Paired axial CT (left) and PSMA PET (right), 18F-PSMA tracer. Acquired on Siemens Biograph mCT Flow 20. PET matrix 200×200, 4.1 mm in-plane voxel size.
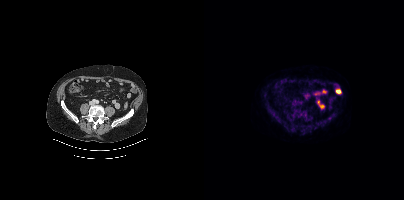
This slice has no annotated PSMA-avid lesion.